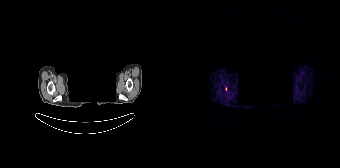
Coordinates are pixels of the whole 340×168 image, on the PET (right) panel. Small PSMA-avid focus (2 to 4 PET voxels across) near (center x, center y): (226, 88).
A rectangular block over the head has been blanked out for de-identification.